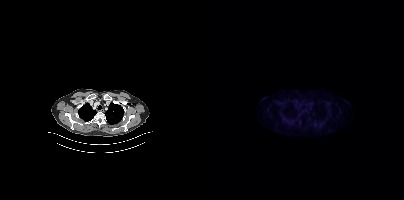
Paired axial CT (left) and PSMA PET (right), 18F tracer. Slice 325 of 411. PET matrix 200×200, 4.1 mm in-plane voxel size. Negative for PSMA-avid disease on this slice.